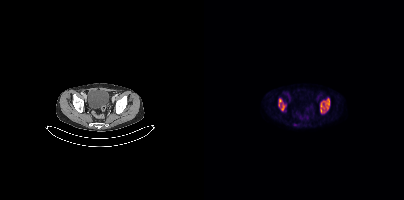
Coordinates are pixels of the whole 404×200 image, on the PET (right) panel. PSMA-avid tumor lesion bounding boxes (x1, y1, x2, y2): x1=320 y1=98 x2=329 y2=113; x1=278 y1=98 x2=286 y2=110.